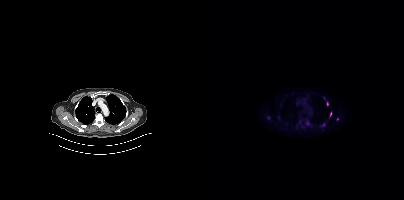
{"modality":"PSMA PET/CT","view":"axial","tracer":"18F-PSMA","image_size":[404,200],"boxes_on":"pet_panel","coord_format":"x0,y0,x1,y1","partial":true,"lesion_bboxes":[],"small_foci_centers":[[337,119],[327,104],[330,114]]}